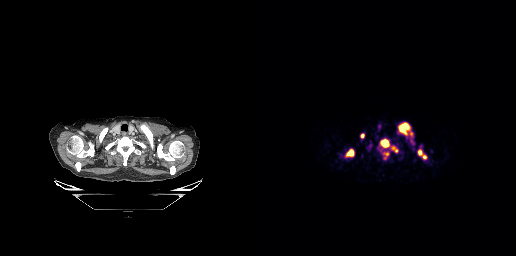
- Paired axial CT (left) and PSMA PET (right), 68Ga-PSMA tracer
- acquired on GE Discovery 690
- slice 228 of 263
- PET matrix 256×256, 2.7 mm in-plane voxel size
Findings: Coordinates are pixels of the whole 516×256 image, on the PET (right) panel. (showing 9 of 10 foci) PSMA-avid tumor lesion bounding boxes (x0,y0,x1,y1): [398,122,410,135], [381,140,388,146], [345,150,353,156], [360,133,364,138]. Small PSMA-avid foci (2 to 4 PET voxels across) near (center x, center y): (411, 133), (420, 152), (396, 150), (393, 147), (424, 156).